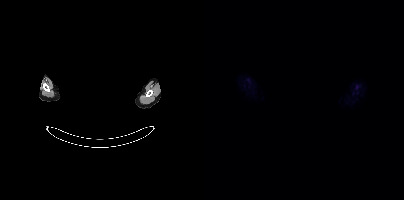
{"image_size":[404,200],"boxes_on":"pet_panel","coord_format":"x0,y0,x1,y1","psma_avid_lesions":false,"redaction":"privacy mask over head","modality":"PSMA PET/CT","view":"axial","tracer":"[18F]PSMA-1007"}